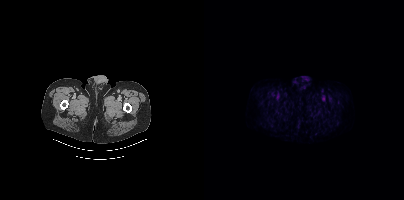
Technique: Paired axial CT (left) and PSMA PET (right), [18F]PSMA-1007 tracer. slice 39 of 435. PET matrix 200×200, 4.1 mm in-plane voxel size.
Findings: No tumor lesions annotated on this slice.